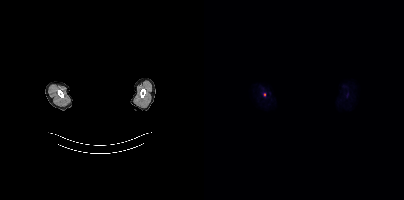
modality: PSMA PET/CT | tracer: [18F]PSMA-1007 | view: axial | de-identification: rectangular block over head set to black
Coordinates are pixels of the whole 404×200 image, on the PET (right) panel. Small PSMA-avid focus (2 to 4 PET voxels across) near (center x, center y): (264, 94).